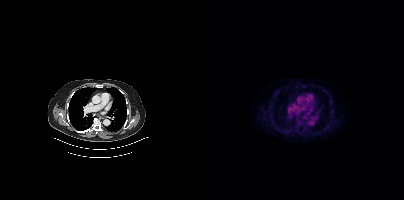
Technique: Paired axial CT (left) and PSMA PET (right), 18F-PSMA tracer. acquired on Siemens Biograph mCT Flow 20.
Findings: Negative for PSMA-avid disease on this slice.